An anonymization step blacked out a rectangle over the head in this scan. Paired axial CT (left) and PSMA PET (right), 18F-PSMA tracer. PET matrix 200×200, 4.1 mm in-plane voxel size.
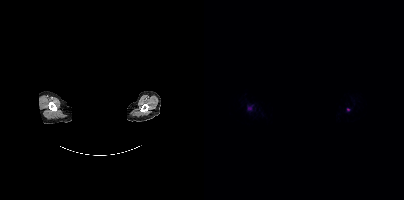
Coordinates are pixels of the whole 404×200 image, on the PET (right) panel. Small PSMA-avid foci (2 to 4 PET voxels across) near (center x, center y): (249, 108) (348, 109).